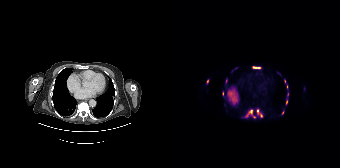
Two-panel axial: CT | PSMA PET, 18F-PSMA tracer. Acquired on Siemens Biograph 64-4R TruePoint. Coordinates are pixels of the whole 340×168 image, on the PET (right) panel. (showing 9 of 13 foci) PSMA-avid tumor lesion bounding boxes (x1, y1, x2, y2): x1=246 y1=109 x2=252 y2=116 / x1=257 y1=109 x2=262 y2=117 / x1=253 y1=67 x2=260 y2=68 / x1=286 y1=100 x2=287 y2=104. Small PSMA-avid foci (2 to 4 PET voxels across) near (center x, center y): (222, 93) / (282, 112) / (254, 116) / (207, 81) / (284, 81).